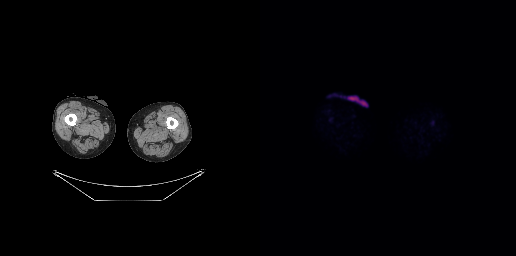
{"modality":"PSMA PET/CT","view":"axial","tracer":"[18F]PSMA-1007","image_size":[516,256],"boxes_on":"pet_panel","coord_format":"x0,y0,x1,y1","psma_avid_lesions":false}